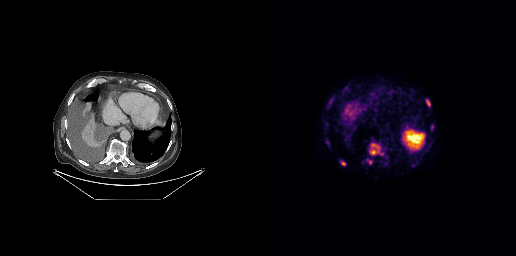
Coordinates are pixels of the whole 516×256 image, on the PET (right) panel. (showing 5 of 6 foci) PSMA-avid tumor lesion bounding boxes (x0,y0,x1,y1): [370,143,379,154]; [426,99,430,106]; [341,162,345,165]. Small PSMA-avid foci (2 to 4 PET voxels across) near (center x, center y): (370, 162); (381, 153).
modality: PSMA PET/CT | tracer: [18F]PSMA-1007 | view: axial